- Paired axial CT (left) and PSMA PET (right), [18F]PSMA-1007 tracer
- acquired on Siemens Biograph mCT Flow 20
- PET matrix 200×200, 4.1 mm in-plane voxel size
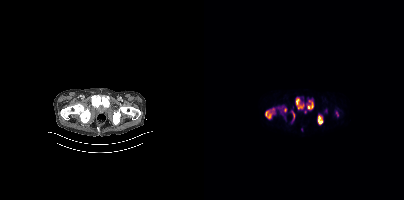
Findings: Coordinates are pixels of the whole 404×200 image, on the PET (right) panel. (showing 7 of 8 foci) PSMA-avid tumor lesion bounding boxes (x0, y0)-(x1, y1): (265, 108)-(275, 119) / (296, 98)-(303, 109) / (318, 115)-(322, 124) / (307, 102)-(313, 108) / (284, 108)-(286, 112) / (293, 112)-(294, 118). Small PSMA-avid focus (2 to 4 PET voxels across) near (center x, center y): (311, 108).